Technique: Paired axial CT (left) and PSMA PET (right), 18F tracer. slice 131 of 508.
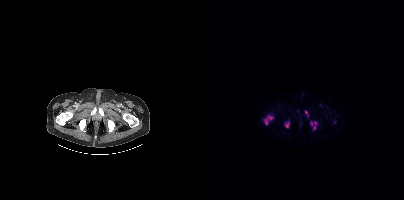
Findings: Coordinates are pixels of the whole 404×200 image, on the PET (right) panel. PSMA-avid tumor lesion bounding boxes (x0, y0)-(x1, y1): (264, 114)-(273, 123) | (285, 122)-(289, 127). Small PSMA-avid foci (2 to 4 PET voxels across) near (center x, center y): (306, 112) | (315, 123) | (311, 123) | (334, 122) | (314, 128).